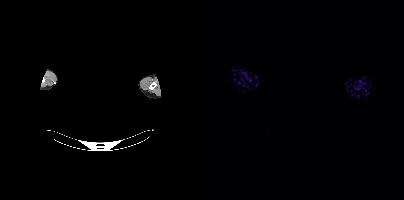
No tumor lesions annotated on this slice. Paired axial CT (left) and PSMA PET (right), [18F]PSMA-1007 tracer. A rectangular block over the head has been blanked out for de-identification.